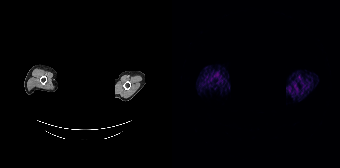
Findings: Negative for PSMA-avid disease on this slice.
- Left: CT. Right: PSMA PET, same axial level, 68Ga tracer
- slice 179 of 195
- the face region was removed for patient privacy by blanking a rectangle over the head